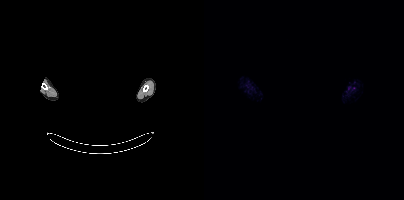
This slice has no annotated PSMA-avid lesion. Face de-identified by blanking a block of the head. Two-panel axial: CT | PSMA PET, [18F]PSMA-1007 tracer. Slice 422 of 425.